- Paired axial CT (left) and PSMA PET (right), 18F tracer
- slice 388 of 419
- a rectangular block over the head has been blanked out for de-identification
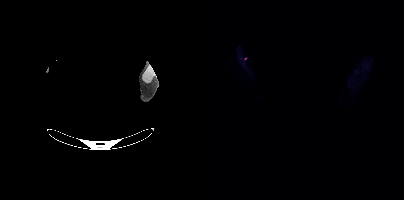
Findings: Negative for PSMA-avid disease on this slice.